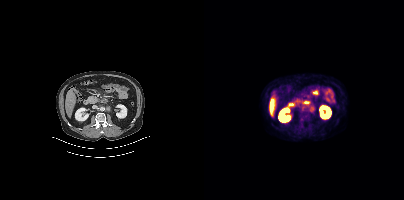
modality: PSMA PET/CT | tracer: 18F | view: axial
Coordinates are pixels of the whole 404×200 image, on the PET (right) panel. PSMA-avid tumor lesion bounding box (x0, y0)-(x1, y1): (310, 107)-(313, 111).